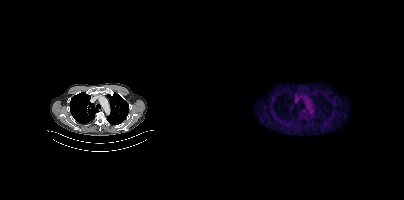
Negative for PSMA-avid disease on this slice. Paired axial CT (left) and PSMA PET (right), 18F tracer. PET matrix 200×200, 4.1 mm in-plane voxel size.